Technique: Two-panel axial: CT | PSMA PET, 18F tracer. slice 171 of 263. PET matrix 256×256, 2.7 mm in-plane voxel size.
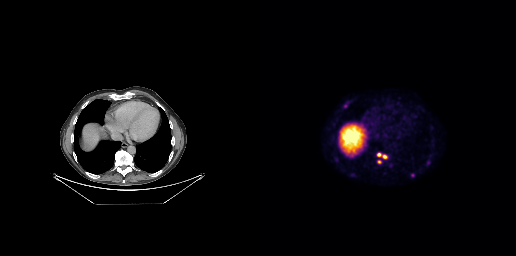
Findings: Coordinates are pixels of the whole 516×256 image, on the PET (right) panel. (showing 4 of 5 foci) PSMA-avid tumor lesion bounding boxes (x1, y1, x2, y2): x1=377 y1=152 x2=387 y2=158 | x1=427 y1=160 x2=430 y2=165 | x1=377 y1=160 x2=381 y2=163. Small PSMA-avid focus (2 to 4 PET voxels across) near (center x, center y): (412, 175).